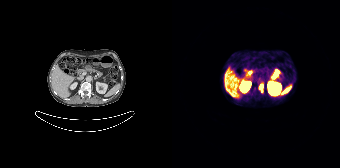
- Paired axial CT (left) and PSMA PET (right), 68Ga-PSMA tracer
- acquired on Siemens Biograph 64-4R TruePoint
Findings: Coordinates are pixels of the whole 340×168 image, on the PET (right) panel. PSMA-avid tumor lesion bounding box (x0,y0,x1,y1): [260,85,262,92].